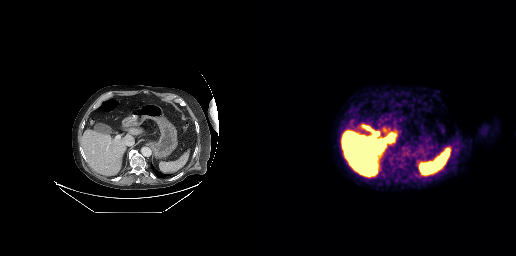
Technique: Left: CT. Right: PSMA PET, same axial level, [18F]PSMA-1007 tracer. acquired on GE Discovery 690.
Findings: No PSMA-avid tumor lesions on this slice.